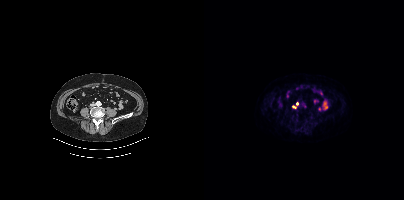
Only PSMA-avid lesion pieces thinner than 2 PET voxels on this slice (not listed). Left: CT. Right: PSMA PET, same axial level, 18F-PSMA tracer. Acquired on Siemens Biograph mCT Flow 20. Slice 151 of 452. PET matrix 200×200, 4.1 mm in-plane voxel size.